Technique: Paired axial CT (left) and PSMA PET (right), [18F]PSMA-1007 tracer. acquired on Siemens Biograph mCT Flow 20. slice position z = -506 mm. PET matrix 200×200, 4.1 mm in-plane voxel size.
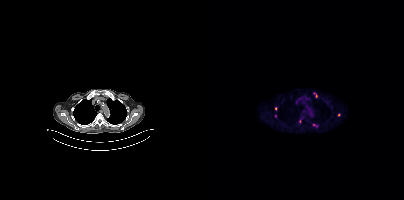
Findings: Coordinates are pixels of the whole 404×200 image, on the PET (right) panel. PSMA-avid tumor lesion bounding boxes (x0,y0,x1,y1): [313,92,317,97]; [313,124,317,126]. Small PSMA-avid foci (2 to 4 PET voxels across) near (center x, center y): (339, 114); (276, 108); (299, 121); (275, 115).